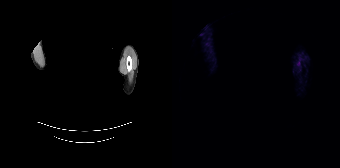
Findings: This slice has no annotated PSMA-avid lesion.
Technique: Left: CT. Right: PSMA PET, same axial level, 68Ga-PSMA tracer. acquired on Siemens Biograph 64-4R TruePoint. PET matrix 168×168, 4.1 mm in-plane voxel size.
Note: Any black rectangle over the head is a privacy mask, not anatomy.